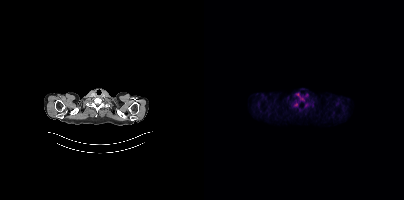
modality: PSMA PET/CT | tracer: [18F]PSMA-1007 | view: axial | PET matrix: 200×200
Negative for PSMA-avid disease on this slice.